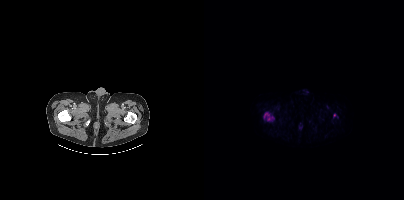
- Left: CT. Right: PSMA PET, same axial level, [18F]PSMA-1007 tracer
Findings: Coordinates are pixels of the whole 404×200 image, on the PET (right) panel. PSMA-avid tumor lesion bounding box (x0, y0)-(x1, y1): (264, 114)-(273, 120). Small PSMA-avid focus (2 to 4 PET voxels across) near (center x, center y): (334, 115).